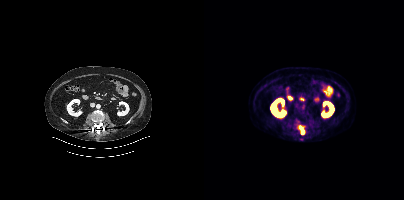
{"modality":"PSMA PET/CT","view":"axial","tracer":"18F-PSMA","image_size":[404,200],"boxes_on":"pet_panel","coord_format":"x0,y0,x1,y1","lesion_bboxes":[[299,125,303,128]],"small_foci_centers":[[302,131]]}